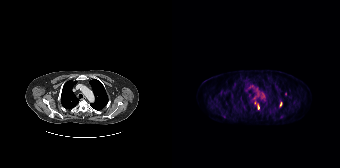
Coordinates are pixels of the whole 340×168 image, on the PET (right) panel. PSMA-avid tumor lesion bounding box (x1, y1, x2, y2): x1=280 y1=102 x2=281 y2=106. Small PSMA-avid foci (2 to 4 PET voxels across) near (center x, center y): (285, 93) | (258, 107) | (254, 102).